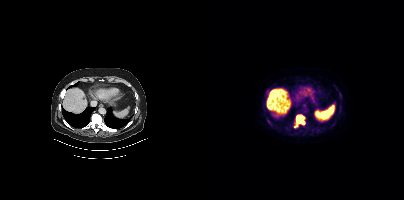
Two-panel axial: CT | PSMA PET, 18F tracer. Slice position z = -997 mm.
Coordinates are pixels of the whole 404×200 image, on the PET (right) panel. PSMA-avid tumor lesion bounding boxes:
| # | x0 | y0 | x1 | y1 |
|---|---|---|---|---|
| 1 | 294 | 115 | 304 | 127 |
| 2 | 316 | 129 | 320 | 133 |
Small PSMA-avid foci (2 to 4 PET voxels across) near (center x, center y): (339, 109); (311, 129); (340, 95); (269, 122); (304, 126).